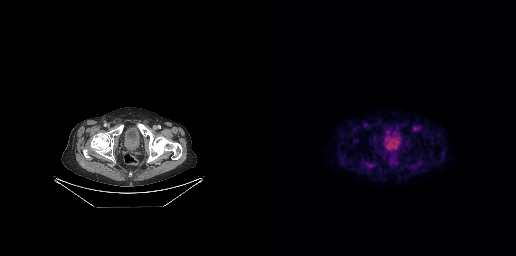
This slice has no annotated PSMA-avid lesion.